Two-panel axial: CT | PSMA PET, [68Ga]Ga-PSMA-11 tracer.
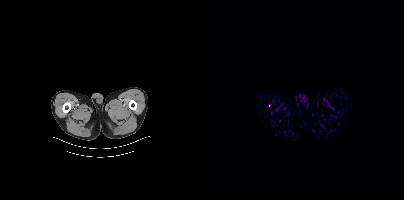
Coordinates are pixels of the whole 404×200 image, on the PET (right) panel. Small PSMA-avid focus (2 to 4 PET voxels across) near (center x, center y): (269, 105).